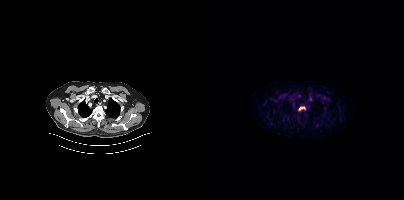
- Two-panel axial: CT | PSMA PET, 18F tracer
- PET matrix 200×200, 4.1 mm in-plane voxel size
Findings: Coordinates are pixels of the whole 404×200 image, on the PET (right) panel. PSMA-avid tumor lesion bounding box (x1, y1, x2, y2): x1=298 y1=106 x2=305 y2=110.